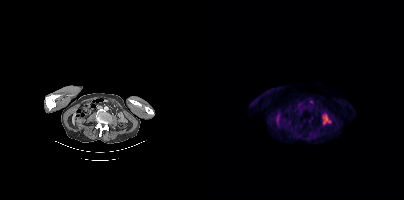
Technique: Paired axial CT (left) and PSMA PET (right), 18F tracer. acquired on Siemens Biograph mCT Flow 20. PET matrix 200×200, 4.1 mm in-plane voxel size.
Findings: No tumor lesions annotated on this slice.